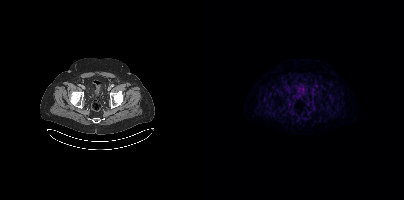
Left: CT. Right: PSMA PET, same axial level, 18F-PSMA tracer. Slice 101 of 435. Coordinates are pixels of the whole 404×200 image, on the PET (right) panel. Small PSMA-avid focus (2 to 4 PET voxels across) near (center x, center y): (291, 103).